Two-panel axial: CT | PSMA PET, 68Ga tracer.
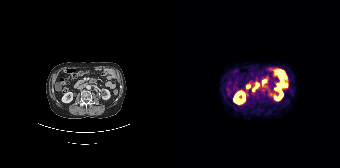
Coordinates are pixels of the whole 340×168 image, on the PET (right) panel. PSMA-avid tumor lesion bounding boxes:
| # | x0 | y0 | x1 | y1 |
|---|---|---|---|---|
| 1 | 252 | 83 | 258 | 91 |